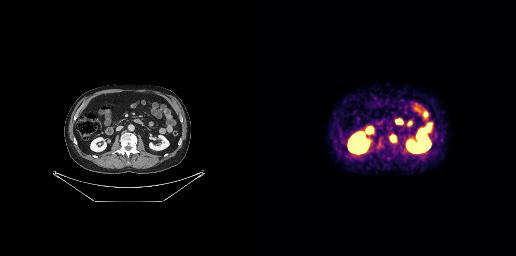
Coordinates are pixels of the whole 516×256 image, on the PET (right) panel. PSMA-avid tumor lesion bounding box (x0,y0,x1,y1): [391,135,395,141].